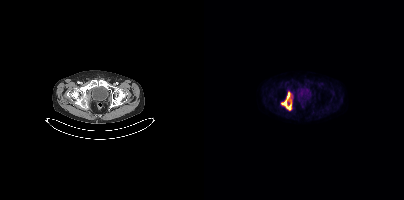
Coordinates are pixels of the whole 404×200 image, on the PET (right) panel. PSMA-avid tumor lesion bounding box (x0,y0,x1,y1): [281,92,292,110].